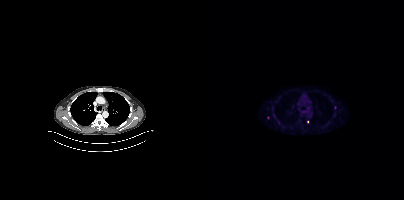
Coordinates are pixels of the whole 404×200 image, on the PET (right) panel. Small PSMA-avid foci (2 to 4 PET voxels across) near (center x, center y): (335, 107) / (268, 117) / (307, 121).